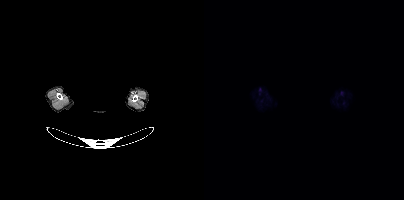
{"image_size":[404,200],"boxes_on":"pet_panel","coord_format":"x0,y0,x1,y1","psma_avid_lesions":false,"de-identification":"facial region redacted","modality":"PSMA PET/CT","view":"axial","tracer":"18F-PSMA"}